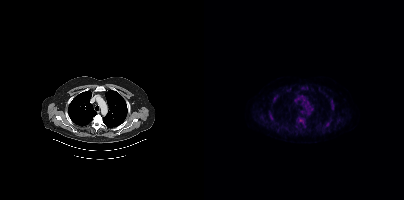
- Paired axial CT (left) and PSMA PET (right), 18F-PSMA tracer
Findings: Coordinates are pixels of the whole 404×200 image, on the PET (right) panel. PSMA-avid tumor lesion bounding boxes (x0,y0,x1,y1): [295,116,305,126] [273,94,279,103] [325,120,331,126] [268,111,272,116]. Small PSMA-avid foci (2 to 4 PET voxels across) near (center x, center y): (331, 100) (303, 89) (332, 108) (319, 127) (300, 130) (320, 90).